Left: CT. Right: PSMA PET, same axial level, 68Ga tracer. Acquired on GE Discovery 690. PET matrix 256×256, 2.7 mm in-plane voxel size.
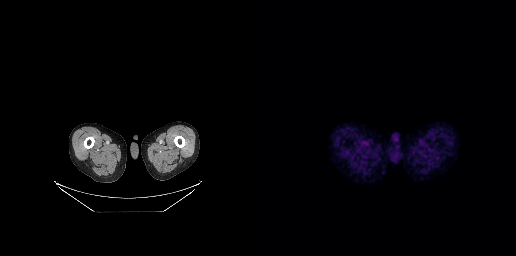
This slice has no annotated PSMA-avid lesion.